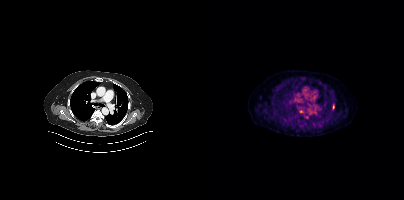
Technique: Paired axial CT (left) and PSMA PET (right), 18F-PSMA tracer. PET matrix 200×200, 4.1 mm in-plane voxel size.
Findings: Coordinates are pixels of the whole 404×200 image, on the PET (right) panel. PSMA-avid tumor lesion bounding box (x0,y0,x1,y1): [333,104,334,109]. Small PSMA-avid foci (2 to 4 PET voxels across) near (center x, center y): (260, 97); (300, 111).